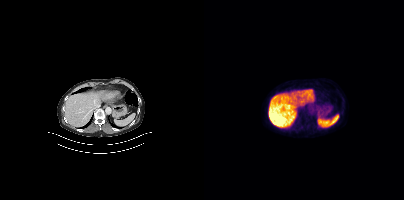
This slice has no annotated PSMA-avid lesion.